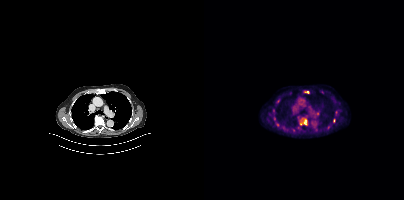
modality: PSMA PET/CT | tracer: [18F]PSMA-1007 | view: axial | PET matrix: 200×200
Coordinates are pixels of the whole 404×200 image, on the PET (right) panel. (showing 4 of 5 foci) PSMA-avid tumor lesion bounding box (x1, y1, x2, y2): x1=303 y1=119 x2=306 y2=124. Small PSMA-avid foci (2 to 4 PET voxels across) near (center x, center y): (306, 92) / (333, 120) / (300, 123).